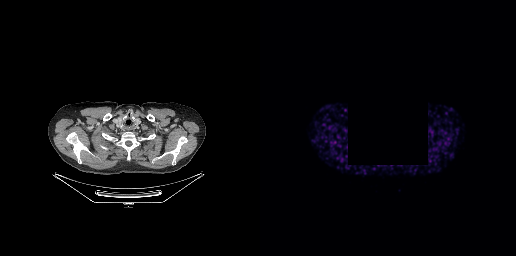
Negative for PSMA-avid disease on this slice.
de-identification: privacy mask (black rectangle) | modality: PSMA PET/CT | tracer: 68Ga-PSMA | view: axial | PET matrix: 256×256